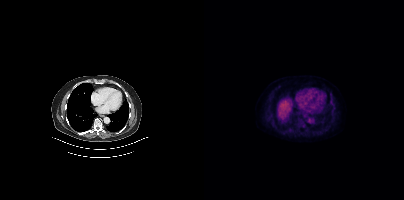
- Left: CT. Right: PSMA PET, same axial level, 18F tracer
- acquired on Siemens Biograph mCT Flow 20
- PET matrix 200×200, 4.1 mm in-plane voxel size
Findings: No tumor lesions annotated on this slice.